modality: PSMA PET/CT | tracer: 18F | view: axial | PET matrix: 200×200
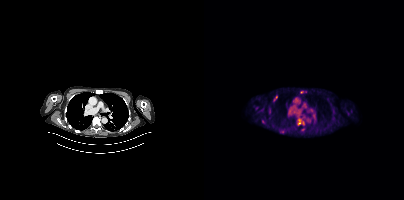
Coordinates are pixels of the whole 404×200 image, on the PET (right) panel. (showing 1 of 3 foci) PSMA-avid tumor lesion bounding box (x1, y1, x2, y2): x1=298 y1=122 x2=304 y2=124.